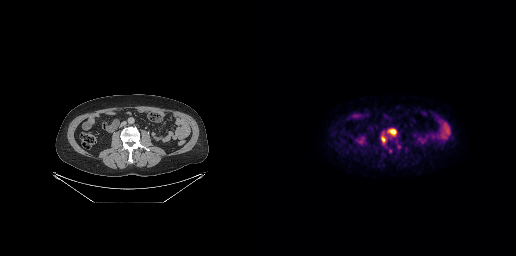
Technique: Two-panel axial: CT | PSMA PET, [18F]PSMA-1007 tracer. PET matrix 256×256, 2.7 mm in-plane voxel size.
Findings: Coordinates are pixels of the whole 516×256 image, on the PET (right) panel. (showing 2 of 4 foci) PSMA-avid tumor lesion bounding boxes (x0, y0)-(x1, y1): (387, 128)-(396, 136) | (381, 132)-(386, 143).